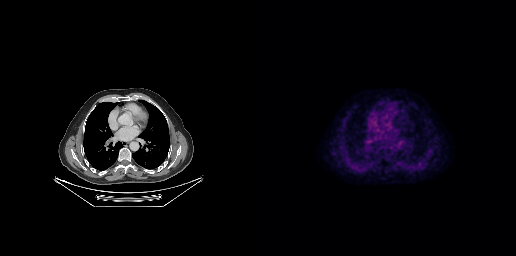
Coordinates are pixels of the whole 516×256 image, on the PET (right) panel. PSMA-avid tumor lesion bounding box (x0,y0,x1,y1): [366,138,372,144].